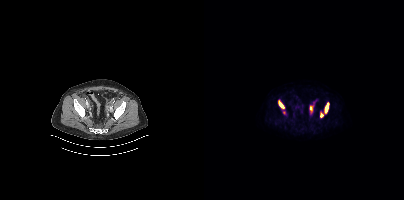
Coordinates are pixels of the whole 404×200 image, on the PET (right) panel. PSMA-avid tumor lesion bounding boxes (x0,y0,x1,y1): [324,102,329,113] [278,100,284,108] [320,112,323,117] [310,106,312,111]. Paired axial CT (left) and PSMA PET (right), 18F-PSMA tracer. Acquired on Siemens Biograph mCT Flow 20. Slice 108 of 444.